modality: PSMA PET/CT | tracer: 18F-PSMA | view: axial | PET matrix: 200×200
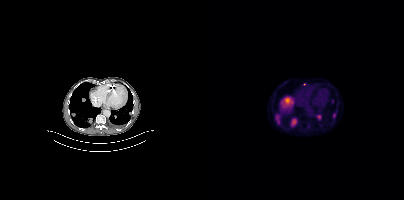
Coordinates are pixels of the whole 404×200 image, on the PET (right) panel. (showing 8 of 9 foci) PSMA-avid tumor lesion bounding boxes (x1, y1, x2, y2): x1=276 y1=114 x2=280 y2=124 / x1=291 y1=118 x2=296 y2=125 / x1=317 y1=115 x2=321 y2=119 / x1=331 y1=99 x2=333 y2=103 / x1=307 y1=124 x2=309 y2=128. Small PSMA-avid foci (2 to 4 PET voxels across) near (center x, center y): (334, 115) / (287, 100) / (304, 84).